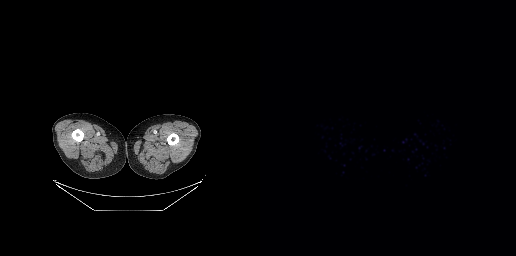
{"modality":"PSMA PET/CT","view":"axial","tracer":"68Ga","image_size":[516,256],"boxes_on":"pet_panel","coord_format":"x0,y0,x1,y1","psma_avid_lesions":false}